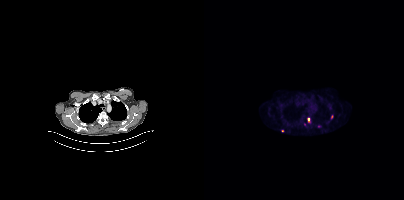
Coordinates are pixels of the whole 404×200 image, on the PET (right) panel. (showing 4 of 5 foci) Small PSMA-avid foci (2 to 4 PET voxels across) near (center x, center y): (332, 117) | (308, 119) | (304, 124) | (282, 130).